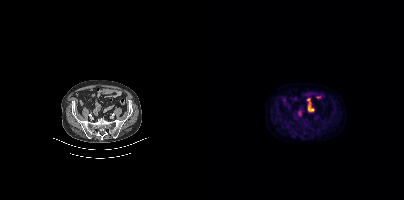
Negative for PSMA-avid disease on this slice. Left: CT. Right: PSMA PET, same axial level, 18F tracer. PET matrix 200×200, 4.1 mm in-plane voxel size.